modality: PSMA PET/CT | tracer: 18F-PSMA | view: axial | PET matrix: 256×256
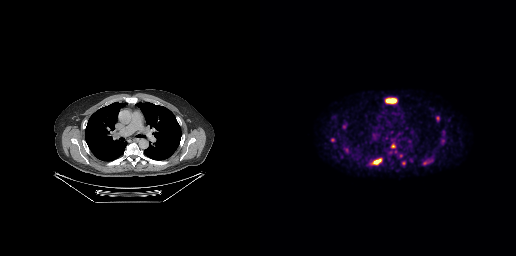
Coordinates are pixels of the whole 516×256 image, on the PET (right) panel. PSMA-avid tumor lesion bounding boxes (x0,y0,x1,y1): [385,98,396,103], [372,158,381,164], [436,116,439,121]. Small PSMA-avid foci (2 to 4 PET voxels across) near (center x, center y): (392, 146), (443, 140), (425, 163), (332, 139).